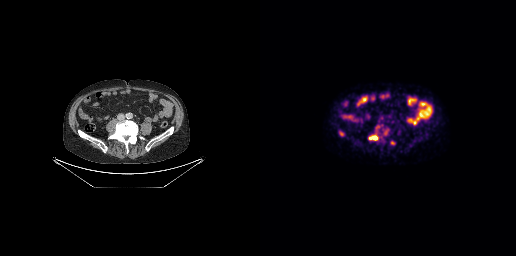
{"image_size":[516,256],"boxes_on":"pet_panel","coord_format":"x0,y0,x1,y1","partial":true,"lesion_bboxes":[[368,134,378,140]],"small_foci_centers":[[392,142],[341,133]],"modality":"PSMA PET/CT","view":"axial","tracer":"[18F]PSMA-1007"}